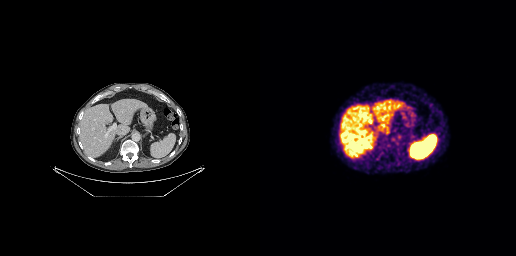
No tumor lesions annotated on this slice.